modality: PSMA PET/CT | tracer: [68Ga]Ga-PSMA-11 | view: axial
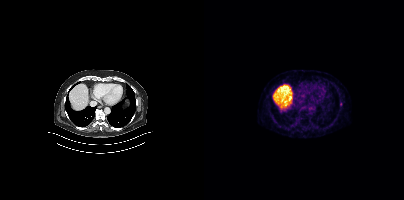
Coordinates are pixels of the whole 404×200 image, on the PET (right) panel. Small PSMA-avid focus (2 to 4 PET voxels across) near (center x, center y): (341, 103).